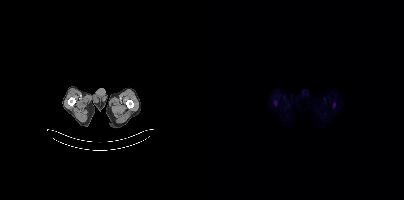
Two-panel axial: CT | PSMA PET, 18F-PSMA tracer. Acquired on Siemens Biograph mCT Flow 20. Negative for PSMA-avid disease on this slice.